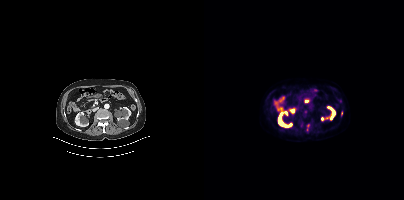
Two-panel axial: CT | PSMA PET, 18F tracer. Acquired on Siemens Biograph mCT Flow 20. PET matrix 200×200, 4.1 mm in-plane voxel size. Coordinates are pixels of the whole 404×200 image, on the PET (right) panel. (showing 2 of 3 foci) PSMA-avid tumor lesion bounding boxes (x0,y0,x1,y1): [306,125,309,131], [341,111,342,115].